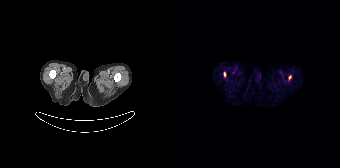
Technique: Two-panel axial: CT | PSMA PET, 68Ga tracer. acquired on Siemens Biograph 64-4R TruePoint.
Findings: Coordinates are pixels of the whole 340×168 image, on the PET (right) panel. Small PSMA-avid foci (2 to 4 PET voxels across) near (center x, center y): (290, 77) | (224, 74).